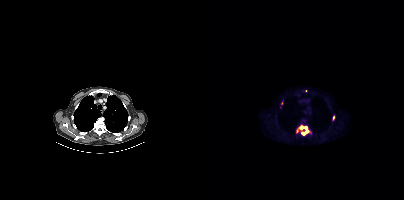
Findings: Coordinates are pixels of the whole 404×200 image, on the PET (right) panel. (showing 2 of 5 foci) PSMA-avid tumor lesion bounding box (x0,y0,x1,y1): [297,125,309,135]. Small PSMA-avid focus (2 to 4 PET voxels across) near (center x, center y): (333, 117).
Technique: Left: CT. Right: PSMA PET, same axial level, 18F tracer. acquired on Siemens Biograph mCT Flow 20.